- Two-panel axial: CT | PSMA PET, 18F-PSMA tracer
- acquired on GE Discovery 690
- slice 180 of 263
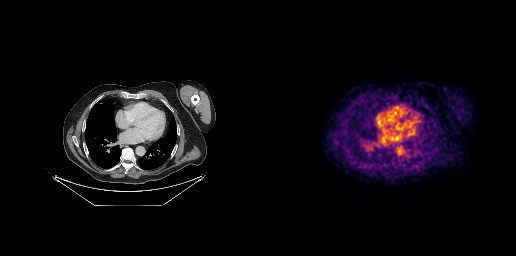
Findings: This slice has no annotated PSMA-avid lesion.